modality: PSMA PET/CT | tracer: 18F | view: axial
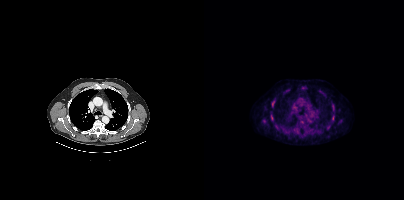
Coordinates are pixels of the whole 404×200 image, on the PET (right) panel. PSMA-avid tumor lesion bounding boxes (x1, y1, x2, y2): x1=271 y1=100 x2=275 y2=103 | x1=332 y1=104 x2=334 y2=108. Small PSMA-avid foci (2 to 4 PET voxels across) near (center x, center y): (333, 118) | (271, 118).